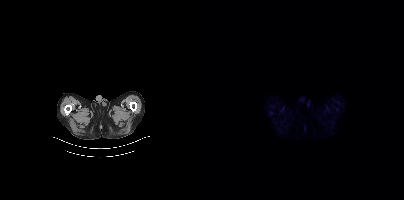
Findings: Negative for PSMA-avid disease on this slice.
Technique: Left: CT. Right: PSMA PET, same axial level, 18F-PSMA tracer.